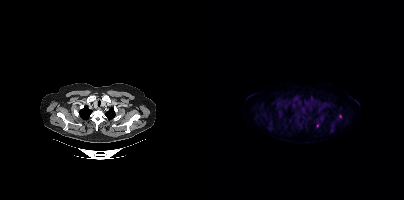
Two-panel axial: CT | PSMA PET, 18F tracer. Slice position z = -797 mm. PET matrix 200×200, 4.1 mm in-plane voxel size.
Coordinates are pixels of the whole 404×200 image, on the PET (right) panel. PSMA-avid tumor lesion bounding boxes:
| # | x0 | y0 | x1 | y1 |
|---|---|---|---|---|
| 1 | 310 | 96 | 313 | 100 |
| 2 | 331 | 126 | 333 | 131 |
Small PSMA-avid foci (2 to 4 PET voxels across) near (center x, center y): (295, 97); (277, 108); (322, 117); (317, 125); (286, 103); (297, 118); (340, 116); (326, 114); (335, 121); (320, 106); (303, 116).